Technique: Two-panel axial: CT | PSMA PET, [68Ga]Ga-PSMA-11 tracer.
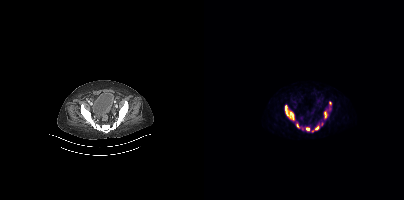
Findings: No PSMA-avid tumor lesions on this slice.